Technique: Left: CT. Right: PSMA PET, same axial level, [18F]PSMA-1007 tracer. PET matrix 200×200, 4.1 mm in-plane voxel size.
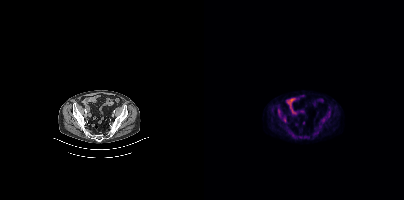
Findings: Coordinates are pixels of the whole 404×200 image, on the PET (right) panel. (showing 4 of 5 foci) PSMA-avid tumor lesion bounding boxes (x0,y0,x1,y1): [320,117,326,123]; [327,110,330,117]; [278,108,281,114]; [282,118,286,122].